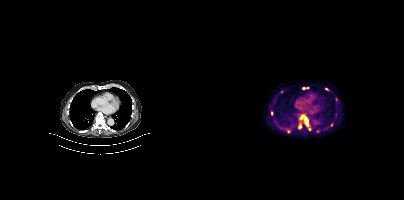
{"modality":"PSMA PET/CT","view":"axial","tracer":"[18F]PSMA-1007","image_size":[404,200],"boxes_on":"pet_panel","coord_format":"x0,y0,x1,y1","partial":true,"lesion_bboxes":[[299,114,309,126],[298,123,301,128]],"small_foci_centers":[[326,89],[309,129],[304,88],[271,113],[331,125],[307,87],[281,91]]}